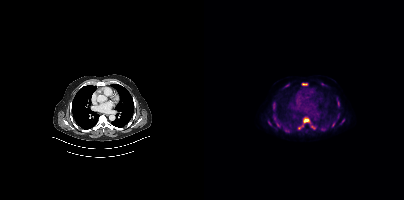
Coordinates are pixels of the whole 404×200 image, on the PET (right) panel. PSMA-avid tumor lesion bounding boxes (x1, y1, x2, y2): x1=298 y1=117 x2=309 y2=129; x1=310 y1=124 x2=316 y2=129; x1=273 y1=102 x2=275 y2=110; x1=337 y1=98 x2=339 y2=107; x1=302 y1=83 x2=307 y2=85; x1=283 y1=127 x2=286 y2=131; x1=332 y1=122 x2=335 y2=127; x1=341 y1=119 x2=344 y2=123. Small PSMA-avid foci (2 to 4 PET voxels across) near (center x, center y): (275, 118); (278, 124); (286, 85); (269, 122); (337, 116); (322, 83). Paired axial CT (left) and PSMA PET (right), 18F tracer. Acquired on Siemens Biograph mCT Flow 20. PET matrix 200×200, 4.1 mm in-plane voxel size.